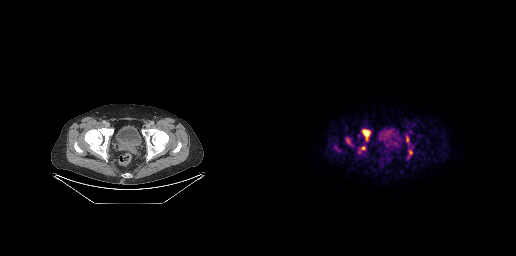
Coordinates are pixels of the whole 516×256 image, on the PET (right) panel. PSMA-avid tumor lesion bounding boxes (x0, y0)-(x1, y1): (362, 129)-(370, 140); (406, 136)-(409, 142); (408, 150)-(412, 156). Small PSMA-avid foci (2 to 4 PET voxels across) near (center x, center y): (363, 148); (347, 140).